Technique: Two-panel axial: CT | PSMA PET, [18F]PSMA-1007 tracer. slice position z = -630 mm. PET matrix 200×200, 4.1 mm in-plane voxel size.
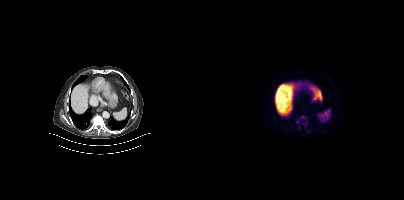
Findings: No PSMA-avid tumor lesions on this slice.